modality: PSMA PET/CT | tracer: 18F | view: axial | PET matrix: 200×200
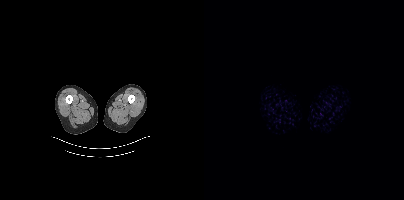
Negative for PSMA-avid disease on this slice.